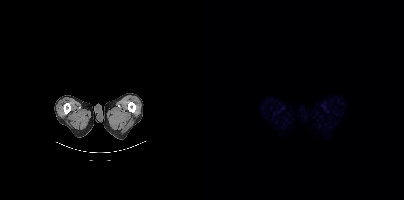
Paired axial CT (left) and PSMA PET (right), 18F-PSMA tracer. Acquired on Siemens Biograph mCT Flow 20. Slice 11 of 435. PET matrix 200×200, 4.1 mm in-plane voxel size. No PSMA-avid tumor lesions on this slice.